- Paired axial CT (left) and PSMA PET (right), [18F]PSMA-1007 tracer
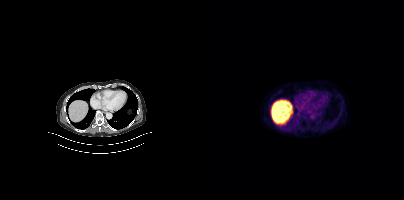
Findings: Negative for PSMA-avid disease on this slice.